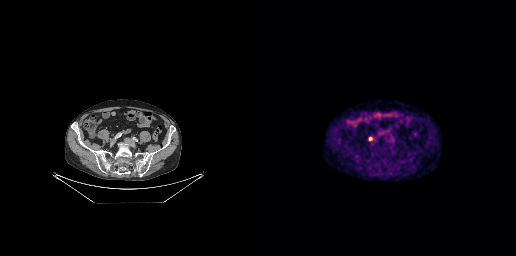
Technique: Two-panel axial: CT | PSMA PET, [18F]PSMA-1007 tracer. slice 85 of 263. PET matrix 256×256, 2.7 mm in-plane voxel size.
Findings: Coordinates are pixels of the whole 516×256 image, on the PET (right) panel. Small PSMA-avid focus (2 to 4 PET voxels across) near (center x, center y): (370, 138).